modality: PSMA PET/CT | tracer: 18F-PSMA | view: axial | PET matrix: 200×200
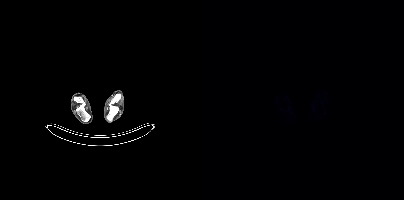
No PSMA-avid tumor lesions on this slice.